- Two-panel axial: CT | PSMA PET, [18F]PSMA-1007 tracer
- slice 82 of 438
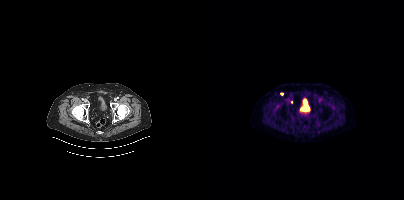
Findings: Coordinates are pixels of the whole 404×200 image, on the PET (right) panel. (showing 1 of 2 foci) Small PSMA-avid focus (2 to 4 PET voxels across) near (center x, center y): (281, 93).